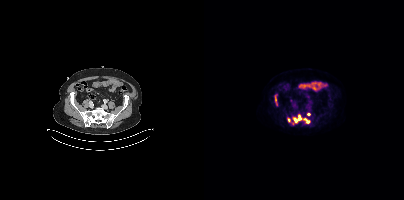
Coordinates are pixels of the whole 404×200 image, on the PET (right) panel. (showing 4 of 5 foci) PSMA-avid tumor lesion bounding boxes (x0,y0,x1,y1): [292,114,310,124]; [287,118,290,122]; [275,96,276,102]. Small PSMA-avid focus (2 to 4 PET voxels across) near (center x, center y): (308, 114).